Paired axial CT (left) and PSMA PET (right), 18F tracer.
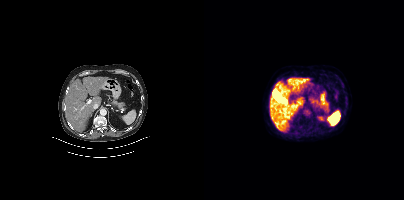
No PSMA-avid tumor lesions on this slice.